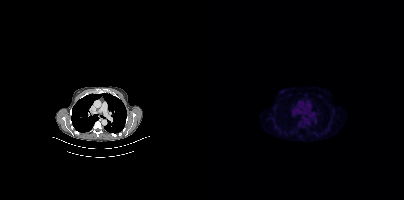
Findings: No PSMA-avid tumor lesions on this slice.
- Paired axial CT (left) and PSMA PET (right), 18F tracer